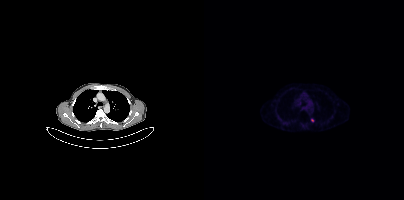
Coordinates are pixels of the whole 404×200 image, on the PET (right) panel. Small PSMA-avid focus (2 to 4 PET voxels across) near (center x, center y): (312, 120).